Left: CT. Right: PSMA PET, same axial level, 68Ga-PSMA tracer. Acquired on GE Discovery 690. PET matrix 256×256, 2.7 mm in-plane voxel size.
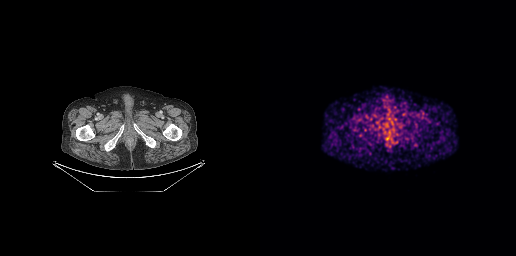
No PSMA-avid tumor lesions on this slice.